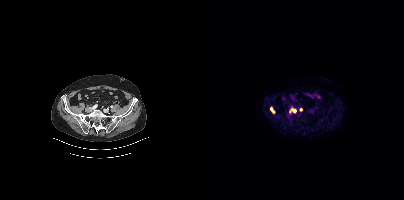
Coordinates are pixels of the whole 404×200 image, on the PET (right) panel. PSMA-avid tumor lesion bounding boxes (x0,y0,x1,y1): [290,108,295,111], [270,107,274,112]. Small PSMA-avid focus (2 to 4 PET voxels across) near (center x, center y): (300, 109).